- Two-panel axial: CT | PSMA PET, 18F-PSMA tracer
- slice position z = -1065 mm
- PET matrix 200×200, 4.1 mm in-plane voxel size
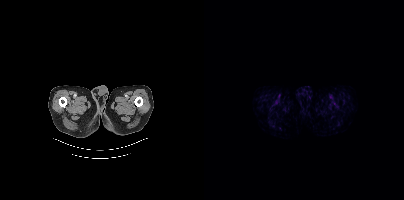
Findings: No PSMA-avid tumor lesions on this slice.